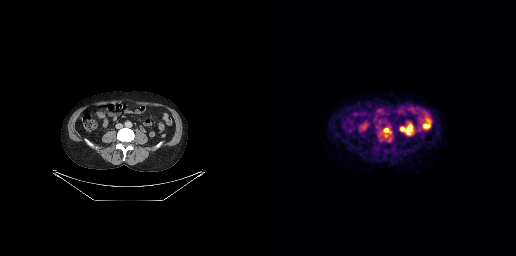
Coordinates are pixels of the whole 516×256 image, on the PET (right) panel. PSMA-avid tumor lesion bounding box (x0, y0)-(x1, y1): (384, 128)-(388, 132). Two-panel axial: CT | PSMA PET, [18F]PSMA-1007 tracer. Acquired on GE Discovery 690.